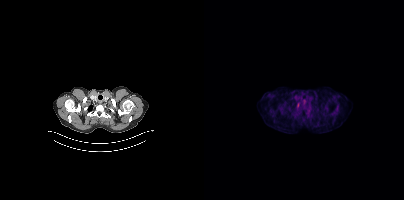
No PSMA-avid tumor lesions on this slice.